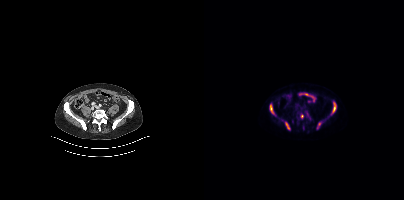
Coordinates are pixels of the whole 404×200 image, on the PET (right) panel. PSMA-avid tumor lesion bounding boxes (x0,y0,x1,y1): [332,102,336,113], [270,104,274,114], [285,122,290,129], [317,121,321,127], [307,114,310,119]. Small PSMA-avid focus (2 to 4 PET voxels across) near (center x, center y): (302, 116).